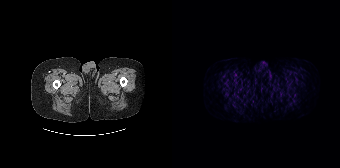
{"image_size":[340,168],"boxes_on":"pet_panel","coord_format":"x0,y0,x1,y1","psma_avid_lesions":false,"modality":"PSMA PET/CT","view":"axial","tracer":"68Ga"}